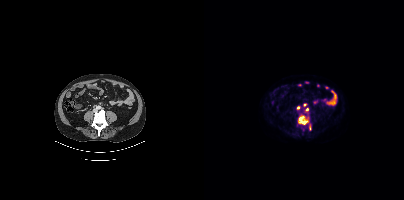
{"modality":"PSMA PET/CT","view":"axial","tracer":"18F-PSMA","image_size":[404,200],"boxes_on":"pet_panel","coord_format":"x0,y0,x1,y1","lesion_bboxes":[[298,116,308,124]],"small_foci_centers":[[298,107],[307,109],[304,105],[309,127]]}